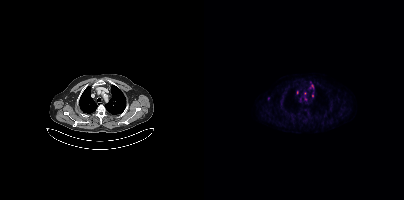
- Left: CT. Right: PSMA PET, same axial level, [18F]PSMA-1007 tracer
- acquired on Siemens Biograph mCT Flow 20
- PET matrix 200×200, 4.1 mm in-plane voxel size
Findings: Coordinates are pixels of the whole 404×200 image, on the PET (right) panel. PSMA-avid tumor lesion bounding box (x0, y0)-(x1, y1): (309, 82)-(314, 89). Small PSMA-avid focus (2 to 4 PET voxels across) near (center x, center y): (268, 98).